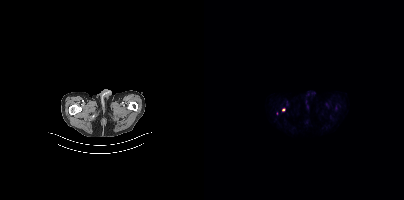
Coordinates are pixels of the whole 404×200 image, on the PET (right) panel. Small PSMA-avid focus (2 to 4 PET voxels across) near (center x, center y): (283, 109). Left: CT. Right: PSMA PET, same axial level, 18F-PSMA tracer. Slice position z = -954 mm.